- Paired axial CT (left) and PSMA PET (right), 68Ga tracer
- acquired on GE Discovery 690
- slice position z = -196 mm
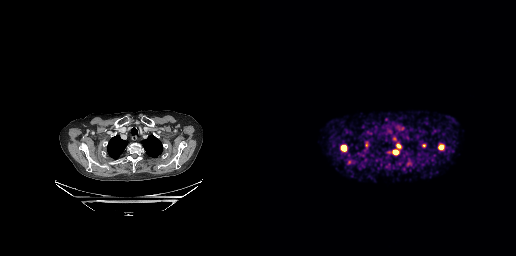
Findings: Coordinates are pixels of the whole 516×256 image, on the PET (right) panel. (showing 9 of 11 foci) PSMA-avid tumor lesion bounding boxes (x0,y0,x1,y1): [341,145,346,150]; [438,144,444,149]; [396,144,401,148]; [394,149,399,153]; [365,143,368,147]. Small PSMA-avid foci (2 to 4 PET voxels across) near (center x, center y): (423, 145); (349, 161); (362, 155); (386, 119).